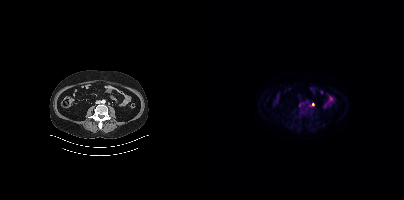
Coordinates are pixels of the whole 404×200 image, on the PET (right) panel. Small PSMA-avid focus (2 to 4 PET voxels across) near (center x, center y): (313, 104).